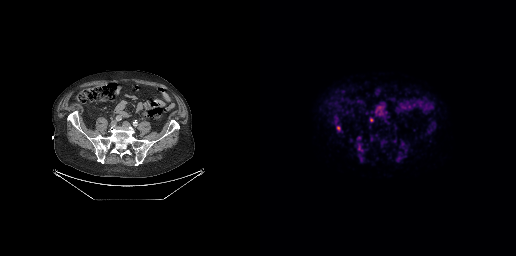
modality: PSMA PET/CT | tracer: 18F-PSMA | view: axial | PET matrix: 256×256
Coordinates are pixels of the whole 516×256 image, on the PET (right) panel. (showing 1 of 3 foci) PSMA-avid tumor lesion bounding box (x0, y0)-(x1, y1): (337, 126)-(340, 130).